Paired axial CT (left) and PSMA PET (right), 68Ga tracer.
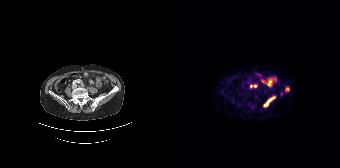
Coordinates are pixels of the whole 340×168 image, on the PET (right) panel. PSMA-avid tumor lesion bounding boxes (x1, y1, x2, y2): x1=264 y1=96 x2=275 y2=106; x1=285 y1=87 x2=289 y2=91. Small PSMA-avid foci (2 to 4 PET voxels across) near (center x, center y): (255, 86); (251, 86).